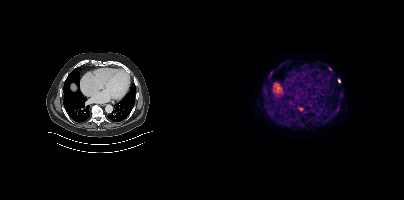
Two-panel axial: CT | PSMA PET, 18F-PSMA tracer. Acquired on Siemens Biograph mCT Flow 20. Slice 287 of 454. Coordinates are pixels of the whole 404×200 image, on the PET (right) panel. (showing 10 of 11 foci) PSMA-avid tumor lesion bounding boxes (x0, y0)-(x1, y1): (299, 107)-(305, 114); (268, 72)-(272, 78); (263, 88)-(267, 92); (336, 106)-(339, 111); (326, 64)-(331, 70); (269, 113)-(272, 117). Small PSMA-avid foci (2 to 4 PET voxels across) near (center x, center y): (341, 93); (332, 116); (339, 81); (325, 122).